Two-panel axial: CT | PSMA PET, 18F-PSMA tracer. Acquired on GE Discovery 690. Slice 254 of 263. Facial anatomy redacted by setting a rectangular region of the head to black.
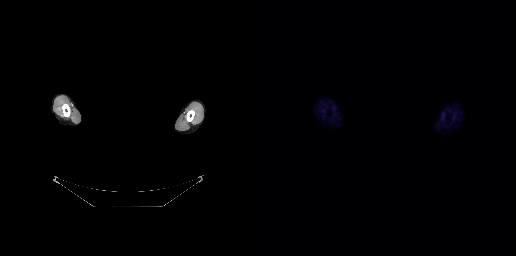
No tumor lesions annotated on this slice.